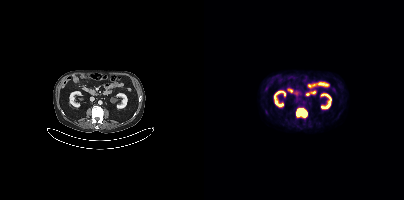
Coordinates are pixels of the whole 404×200 image, on the PET (right) panel. PSMA-avid tumor lesion bounding box (x0,y0,x1,y1): [296,108,307,117].